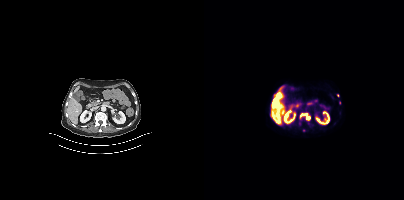
{"modality":"PSMA PET/CT","view":"axial","tracer":"[18F]PSMA-1007","image_size":[404,200],"boxes_on":"pet_panel","coord_format":"x0,y0,x1,y1","partial":true,"lesion_bboxes":[[300,113,310,119],[272,100,277,106]],"small_foci_centers":[[337,95]]}